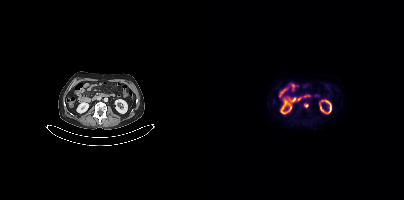
- Left: CT. Right: PSMA PET, same axial level, [18F]PSMA-1007 tracer
- acquired on Siemens Biograph mCT Flow 20
- slice 194 of 421
Findings: Coordinates are pixels of the whole 404×200 image, on the PET (right) panel. Small PSMA-avid focus (2 to 4 PET voxels across) near (center x, center y): (306, 105).